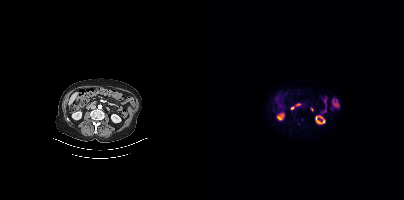
{"modality":"PSMA PET/CT","view":"axial","tracer":"18F","image_size":[404,200],"boxes_on":"pet_panel","coord_format":"x0,y0,x1,y1","partial":true,"lesion_bboxes":[]}